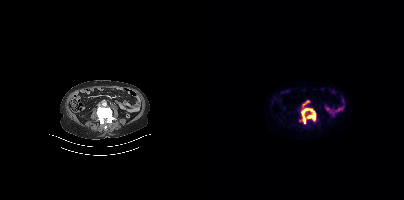
{"modality":"PSMA PET/CT","view":"axial","tracer":"68Ga","image_size":[404,200],"boxes_on":"pet_panel","coord_format":"x0,y0,x1,y1","lesion_bboxes":[[299,104,315,123]]}